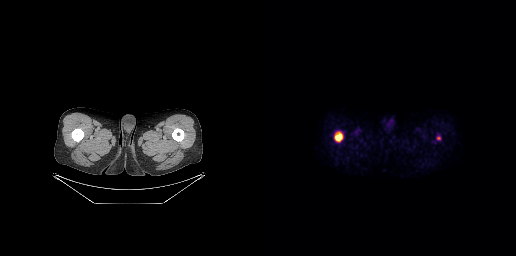
Coordinates are pixels of the whole 516×256 image, on the PET (right) panel. PSMA-avid tumor lesion bounding box (x1, y1, x2, y2): x1=334 y1=132 x2=342 y2=141.